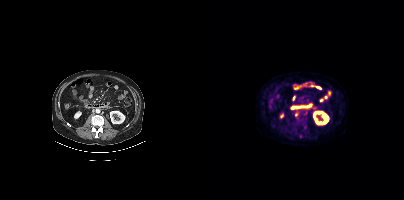
Coordinates are pixels of the whole 404×200 image, on the PET (right) panel. Small PSMA-avid foci (2 to 4 PET voxels across) near (center x, center y): (296, 114) | (300, 136). Left: CT. Right: PSMA PET, same axial level, 18F-PSMA tracer.